Two-panel axial: CT | PSMA PET, 18F-PSMA tracer. Acquired on Siemens Biograph mCT Flow 20. PET matrix 200×200, 4.1 mm in-plane voxel size.
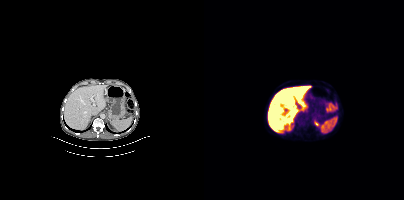
Coordinates are pixels of the whole 404×200 image, on the PET (right) panel. Small PSMA-avid focus (2 to 4 PET voxels across) near (center x, center y): (306, 109).